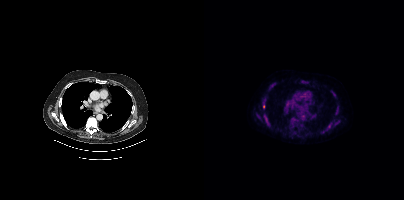
Paired axial CT (left) and PSMA PET (right), [18F]PSMA-1007 tracer. PET matrix 200×200, 4.1 mm in-plane voxel size.
Coordinates are pixels of the whole 404×200 image, on the PET (right) panel. PSMA-avid tumor lesion bounding boxes:
| # | x0 | y0 | x1 | y1 |
|---|---|---|---|---|
| 1 | 264 | 118 | 268 | 121 |
Small PSMA-avid focus (2 to 4 PET voxels across) near (center x, center y): (263, 106).